Left: CT. Right: PSMA PET, same axial level, 68Ga tracer. Acquired on Siemens Biograph mCT Flow 20. Slice position z = 388 mm. PET matrix 200×200, 4.1 mm in-plane voxel size.
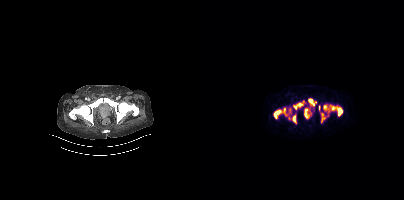
This slice has no annotated PSMA-avid lesion.